The head region is masked for de-identification. Paired axial CT (left) and PSMA PET (right), 18F-PSMA tracer. Acquired on Siemens Biograph mCT Flow 20. Slice 432 of 452. PET matrix 200×200, 4.1 mm in-plane voxel size.
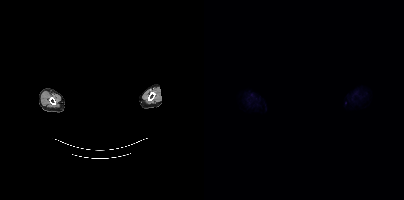
No PSMA-avid tumor lesions on this slice.